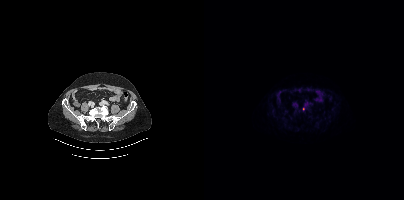
Coordinates are pixels of the whole 404×200 image, on the PET (right) panel. Small PSMA-avid focus (2 to 4 PET voxels across) near (center x, center y): (303, 109).
modality: PSMA PET/CT | tracer: 18F | view: axial | PET matrix: 200×200